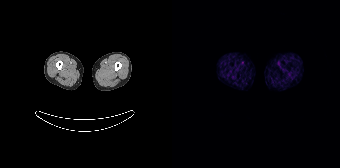
modality: PSMA PET/CT | tracer: 68Ga-PSMA | view: axial | PET matrix: 168×168
This slice has no annotated PSMA-avid lesion.